modality: PSMA PET/CT | tracer: 18F-PSMA | view: axial
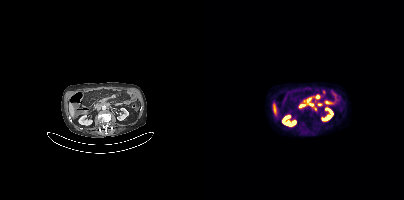
Coordinates are pixels of the whole 404×200 image, on the PET (right) panel. (showing 2 of 3 foci) PSMA-avid tumor lesion bounding boxes (x1, y1, x2, y2): x1=304 y1=97 x2=311 y2=103 | x1=315 y1=94 x2=320 y2=99.